- Paired axial CT (left) and PSMA PET (right), [18F]PSMA-1007 tracer
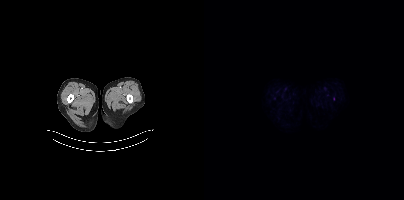
Findings: This slice has no annotated PSMA-avid lesion.